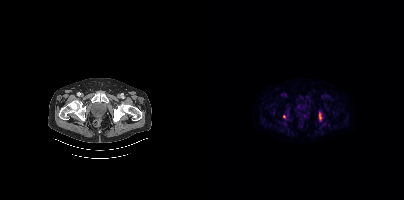
Coordinates are pixels of the whole 404×200 image, on the PET (right) panel. PSMA-avid tumor lesion bounding box (x1, y1, x2, y2): x1=319 y1=112 x2=321 y2=120. Small PSMA-avid focus (2 to 4 PET voxels across) near (center x, center y): (284, 116).